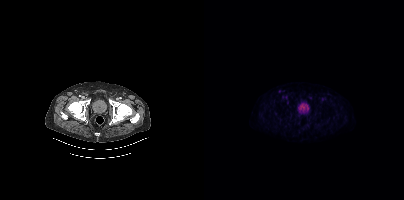
Negative for PSMA-avid disease on this slice.